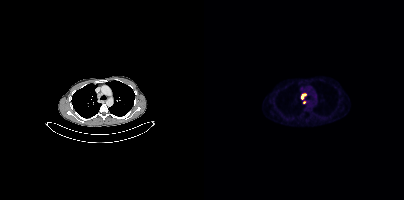
Coordinates are pixels of the whole 404×200 image, on the PET (right) panel. (showing 2 of 3 foci) PSMA-avid tumor lesion bounding box (x1, y1, x2, y2): x1=301 y1=94 x2=305 y2=99. Small PSMA-avid focus (2 to 4 PET voxels across) near (center x, center y): (301, 88).